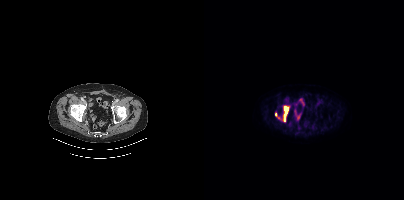
Two-panel axial: CT | PSMA PET, 18F-PSMA tracer. Slice position z = -1470 mm. PET matrix 200×200, 4.1 mm in-plane voxel size.
Coordinates are pixels of the whole 404×200 image, on the PET (right) panel. PSMA-avid tumor lesion bounding boxes:
| # | x0 | y0 | x1 | y1 |
|---|---|---|---|---|
| 1 | 284 | 106 | 288 | 120 |
Small PSMA-avid focus (2 to 4 PET voxels across) near (center x, center y): (275, 114).